Left: CT. Right: PSMA PET, same axial level, [18F]PSMA-1007 tracer. Slice position z = -443 mm. PET matrix 256×256, 2.7 mm in-plane voxel size.
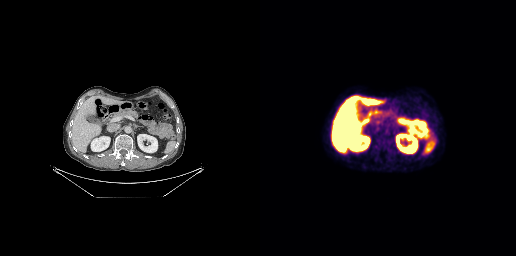
Coordinates are pixels of the whole 516×256 image, on the PET (right) panel. PSMA-avid tumor lesion bounding boxes:
| # | x0 | y0 | x1 | y1 |
|---|---|---|---|---|
| 1 | 392 | 127 | 395 | 131 |